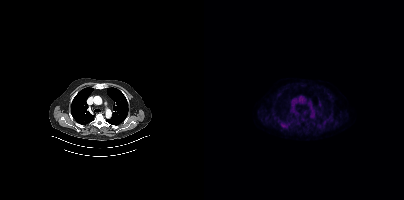
Technique: Two-panel axial: CT | PSMA PET, [18F]PSMA-1007 tracer. acquired on Siemens Biograph mCT Flow 20. slice position z = -403 mm.
Findings: Coordinates are pixels of the whole 404×200 image, on the PET (right) panel. Small PSMA-avid focus (2 to 4 PET voxels across) near (center x, center y): (284, 126).